Two-panel axial: CT | PSMA PET, [18F]PSMA-1007 tracer. Slice position z = -622 mm. PET matrix 200×200, 4.1 mm in-plane voxel size.
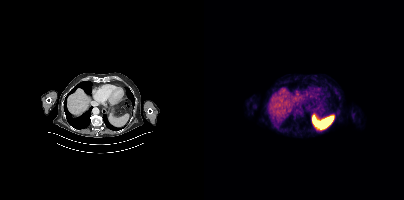
Negative for PSMA-avid disease on this slice.